modality: PSMA PET/CT | tracer: 18F-PSMA | view: axial
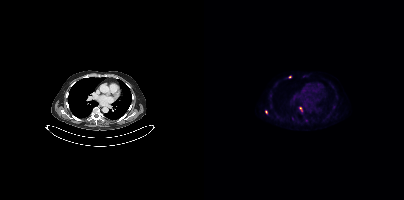
Coordinates are pixels of the whole 404×200 image, on the PET (right) panel. PSMA-avid tumor lesion bounding box (x1, y1, x2, y2): x1=299 y1=107 x2=302 y2=111. Small PSMA-avid foci (2 to 4 PET voxels across) near (center x, center y): (290, 77) / (266, 112) / (292, 118).